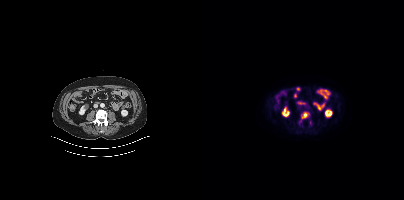
Coordinates are pixels of the whole 404×200 image, on the PET (right) panel. PSMA-avid tumor lesion bounding box (x1, y1, x2, y2): x1=301 y1=112 x2=309 y2=118. Small PSMA-avid focus (2 to 4 PET voxels across) near (center x, center y): (309, 125).